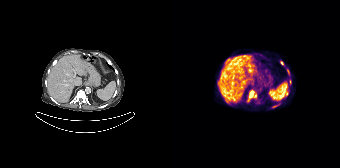
Findings: Coordinates are pixels of the whole 340×168 image, on the PET (right) panel. PSMA-avid tumor lesion bounding boxes (x1, y1, x2, y2): x1=247 y1=90 x2=256 y2=101 / x1=272 y1=104 x2=278 y2=107 / x1=290 y1=80 x2=291 y2=84. Small PSMA-avid foci (2 to 4 PET voxels across) near (center x, center y): (282, 62) / (227, 102) / (286, 95) / (287, 71).
Technique: Two-panel axial: CT | PSMA PET, 68Ga tracer. PET matrix 168×168, 4.1 mm in-plane voxel size.